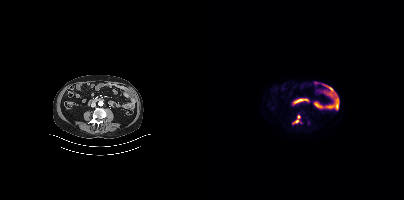
Paired axial CT (left) and PSMA PET (right), 18F-PSMA tracer. Slice 173 of 423.
Coordinates are pixels of the whole 404×200 image, on the PET (right) panel. PSMA-avid tumor lesion bounding boxes (partial; 1 more focus not listed):
| # | x0 | y0 | x1 | y1 |
|---|---|---|---|---|
| 1 | 292 | 120 | 298 | 124 |
Small PSMA-avid focus (2 to 4 PET voxels across) near (center x, center y): (298, 116).